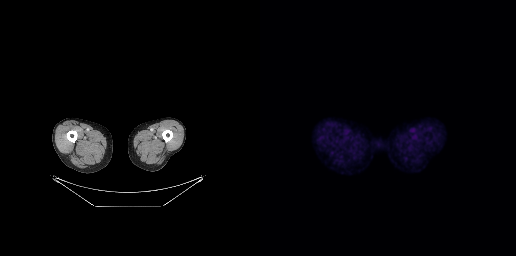
{"image_size":[516,256],"boxes_on":"pet_panel","coord_format":"x0,y0,x1,y1","psma_avid_lesions":false,"modality":"PSMA PET/CT","view":"axial","tracer":"[18F]PSMA-1007"}